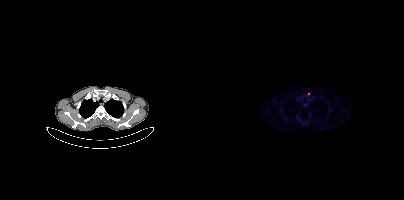
{"image_size":[404,200],"boxes_on":"pet_panel","coord_format":"x0,y0,x1,y1","lesion_bboxes":[],"small_foci_centers":[[308,93]],"modality":"PSMA PET/CT","view":"axial","tracer":"68Ga"}